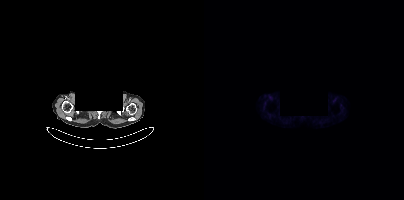
{"modality":"PSMA PET/CT","view":"axial","tracer":"[18F]PSMA-1007","image_size":[404,200],"boxes_on":"pet_panel","coord_format":"x0,y0,x1,y1","de-identification":"facial region redacted","psma_avid_lesions":false}